Two-panel axial: CT | PSMA PET, 18F tracer. Acquired on Siemens Biograph mCT Flow 20. PET matrix 200×200, 4.1 mm in-plane voxel size.
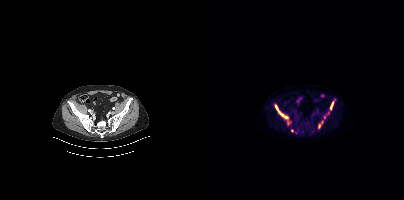
Coordinates are pixels of the whole 404×200 image, on the PET (right) panel. PSMA-avid tumor lesion bounding boxes (partial; 3 more foci not listed):
| # | x0 | y0 | x1 | y1 |
|---|---|---|---|---|
| 1 | 275 | 104 | 288 | 118 |
| 2 | 330 | 101 | 333 | 109 |
| 3 | 318 | 124 | 320 | 128 |
Small PSMA-avid foci (2 to 4 PET voxels across) near (center x, center y): (292, 130); (328, 112); (288, 122); (295, 132).